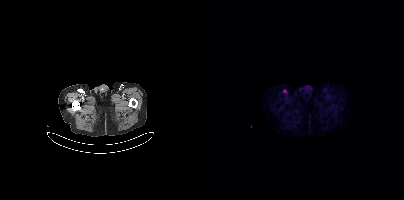
modality: PSMA PET/CT | tracer: [18F]PSMA-1007 | view: axial
Coordinates are pixels of the whole 404×200 image, on the PET (right) panel. Small PSMA-avid focus (2 to 4 PET voxels across) near (center x, center y): (285, 91).